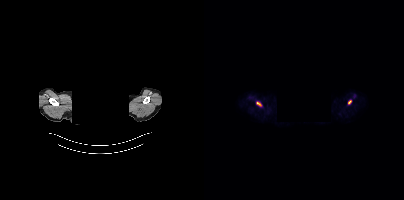
Coordinates are pixels of the whole 404×200 image, on the PET (right) panel. PSMA-avid tumor lesion bounding boxes:
| # | x0 | y0 | x1 | y1 |
|---|---|---|---|---|
| 1 | 257 | 102 | 261 | 105 |
Small PSMA-avid focus (2 to 4 PET voxels across) near (center x, center y): (349, 101).
Head region blanked for anonymization (face removed). Left: CT. Right: PSMA PET, same axial level, 18F tracer. PET matrix 200×200, 4.1 mm in-plane voxel size.